Technique: Two-panel axial: CT | PSMA PET, 18F-PSMA tracer. slice position z = 164 mm. PET matrix 200×200, 4.1 mm in-plane voxel size.
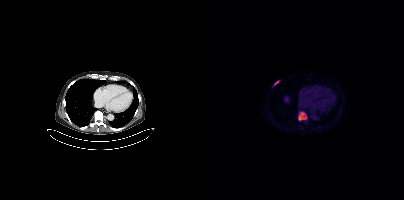
Findings: Coordinates are pixels of the whole 404×200 image, on the PET (right) panel. PSMA-avid tumor lesion bounding boxes (x0, y0)-(x1, y1): (298, 111)-(307, 120); (273, 80)-(279, 86).